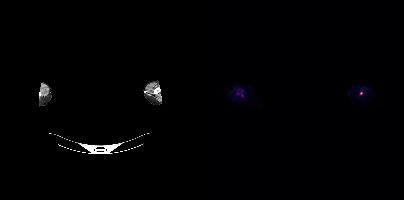
Coordinates are pixels of the whole 404×200 image, on the PET (right) panel. Small PSMA-avid focus (2 to 4 PET voxels across) near (center x, center y): (361, 93). A rectangle over the head was blacked out to remove identifiable facial features. Paired axial CT (left) and PSMA PET (right), 18F-PSMA tracer. Acquired on Siemens Biograph mCT Flow 20. PET matrix 200×200, 4.1 mm in-plane voxel size.